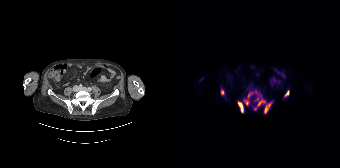
Technique: Left: CT. Right: PSMA PET, same axial level, [18F]PSMA-1007 tracer. PET matrix 168×168, 4.1 mm in-plane voxel size.
Findings: Coordinates are pixels of the whole 340×168 image, on the PET (right) panel. PSMA-avid tumor lesion bounding boxes (x1, y1, x2, y2): x1=254 y1=96 x2=272 y2=113; x1=244 y1=92 x2=253 y2=105; x1=237 y1=101 x2=243 y2=112; x1=221 y1=89 x2=224 y2=95; x1=285 y1=90 x2=289 y2=96. Small PSMA-avid focus (2 to 4 PET voxels across) near (center x, center y): (256, 92).